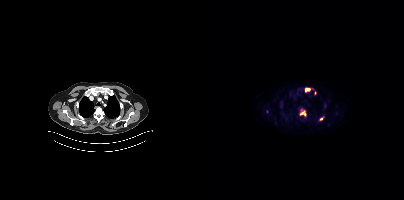
Left: CT. Right: PSMA PET, same axial level, 18F-PSMA tracer. Slice position z = -266 mm.
Coordinates are pixels of the whole 404×200 image, on the PET (right) panel. PSMA-avid tumor lesion bounding boxes (partial; 1 more focus not listed):
| # | x0 | y0 | x1 | y1 |
|---|---|---|---|---|
| 1 | 300 | 109 | 306 | 116 |
| 2 | 305 | 87 | 310 | 92 |
| 3 | 319 | 116 | 324 | 121 |
Small PSMA-avid focus (2 to 4 PET voxels across) near (center x, center y): (315, 93).